Left: CT. Right: PSMA PET, same axial level, 68Ga tracer. PET matrix 256×256, 2.7 mm in-plane voxel size.
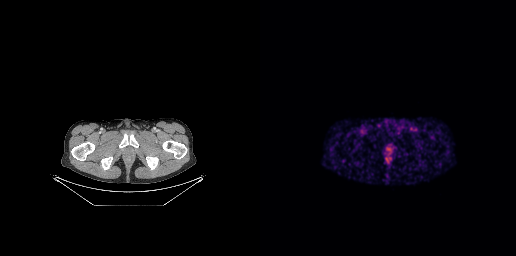
Coordinates are pixels of the whole 516×256 image, on the PET (right) panel. PSMA-avid tumor lesion bounding box (x0, y0)-(x1, y1): (387, 147)-(391, 151).